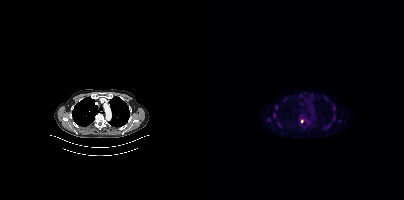
Paired axial CT (left) and PSMA PET (right), 18F tracer.
Coordinates are pixels of the whole 404×200 image, on the PET (right) panel. PSMA-avid tumor lesion bounding boxes:
| # | x0 | y0 | x1 | y1 |
|---|---|---|---|---|
| 1 | 273 | 113 | 275 | 117 |
| 2 | 333 | 106 | 335 | 110 |
Small PSMA-avid foci (2 to 4 PET voxels across) near (center x, center y): (276, 106); (334, 117); (302, 121); (278, 124); (269, 119).